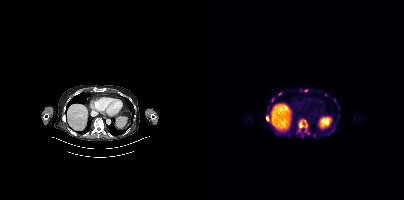
Coordinates are pixels of the whole 404×200 image, on the PET (right) panel. PSMA-avid tumor lesion bounding boxes:
| # | x0 | y0 | x1 | y1 |
|---|---|---|---|---|
| 1 | 296 | 119 | 310 | 134 |
| 2 | 266 | 116 | 269 | 121 |
Small PSMA-avid foci (2 to 4 PET voxels across) near (center x, center y): (305, 90); (279, 93); (314, 135); (272, 99); (326, 95); (334, 99).
Left: CT. Right: PSMA PET, same axial level, 18F-PSMA tracer.